Technique: Left: CT. Right: PSMA PET, same axial level, [18F]PSMA-1007 tracer. acquired on GE Discovery 690. slice position z = -668 mm. PET matrix 256×256, 2.7 mm in-plane voxel size.
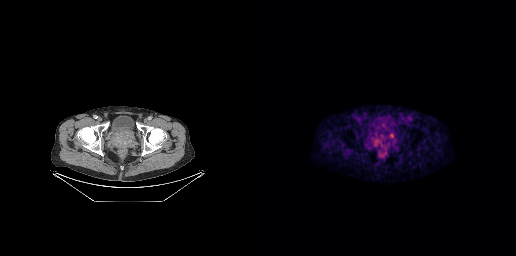
Findings: Coordinates are pixels of the whole 516×256 image, on the PET (right) panel. PSMA-avid tumor lesion bounding box (x0, y0)-(x1, y1): (390, 132)-(394, 138).